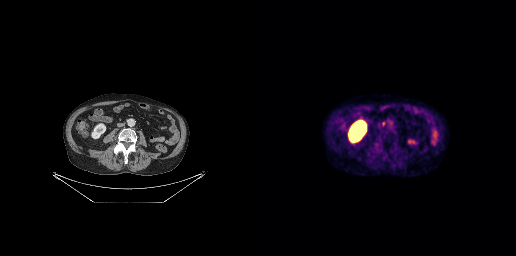
Technique: Two-panel axial: CT | PSMA PET, 18F tracer. acquired on GE Discovery 690. slice 106 of 263. PET matrix 256×256, 2.7 mm in-plane voxel size.
Findings: Coordinates are pixels of the whole 516×256 image, on the PET (right) panel. PSMA-avid tumor lesion bounding box (x0, y0)-(x1, y1): (382, 122)-(385, 126).